Left: CT. Right: PSMA PET, same axial level, 18F-PSMA tracer. Acquired on Siemens Biograph mCT Flow 20. PET matrix 200×200, 4.1 mm in-plane voxel size.
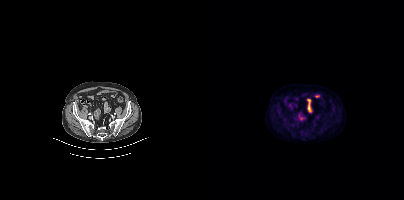
Negative for PSMA-avid disease on this slice.